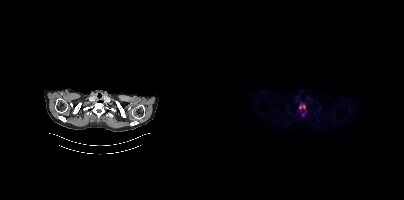
Coordinates are pixels of the whole 404×200 image, on the PET (right) panel. (showing 1 of 2 foci) PSMA-avid tumor lesion bounding box (x0,y0,x1,y1): [299,104,305,109].